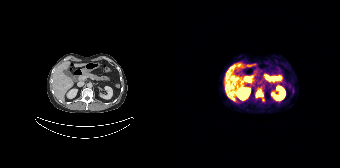
{"image_size":[340,168],"boxes_on":"pet_panel","coord_format":"x0,y0,x1,y1","partial":true,"lesion_bboxes":[[256,89,262,97]],"modality":"PSMA PET/CT","view":"axial","tracer":"68Ga"}